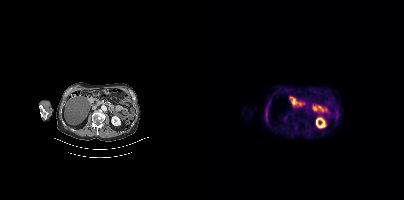
{"modality":"PSMA PET/CT","view":"axial","tracer":"18F-PSMA","image_size":[404,200],"boxes_on":"pet_panel","coord_format":"x0,y0,x1,y1","psma_avid_lesions":false}